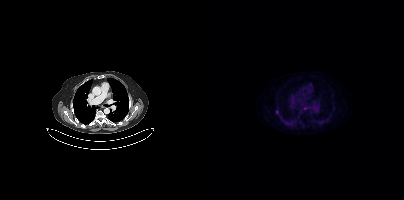
Two-panel axial: CT | PSMA PET, 18F-PSMA tracer. Coordinates are pixels of the whole 404×200 image, on the PET (right) panel. Small PSMA-avid focus (2 to 4 PET voxels across) near (center x, center y): (277, 112).